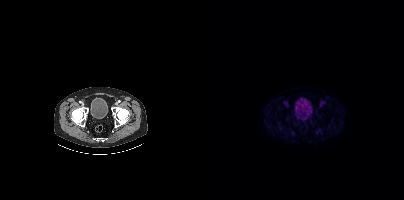
Findings: This slice has no annotated PSMA-avid lesion.
- Two-panel axial: CT | PSMA PET, 18F tracer
- acquired on Siemens Biograph mCT Flow 20
- slice position z = -980 mm
- PET matrix 200×200, 4.1 mm in-plane voxel size